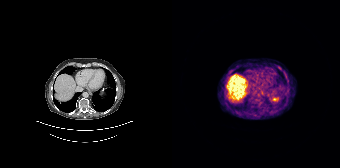
Coordinates are pixels of the whole 340×168 image, on the PET (right) panel. Small PSMA-avid focus (2 to 4 PET voxels across) near (center x, center y): (279, 67).